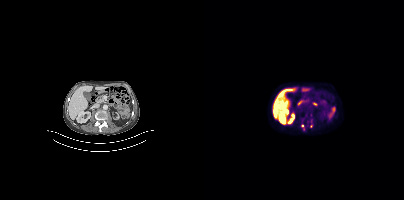
Findings: Coordinates are pixels of the whole 404×200 image, on the PET (right) panel. (showing 3 of 4 foci) PSMA-avid tumor lesion bounding box (x0, y0)-(x1, y1): (302, 125)-(304, 130). Small PSMA-avid foci (2 to 4 PET voxels across) near (center x, center y): (311, 120); (311, 125).
- Left: CT. Right: PSMA PET, same axial level, [18F]PSMA-1007 tracer